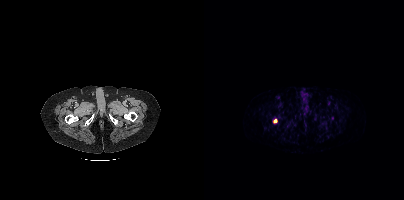
Coordinates are pixels of the whole 404×200 image, on the PET (right) panel. PSMA-avid tumor lesion bounding box (x0,y0,x1,y1): [273,119,277,123].
modality: PSMA PET/CT | tracer: 68Ga-PSMA | view: axial